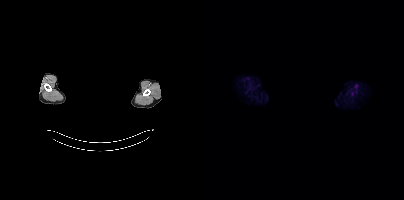
Any black rectangle over the head is a privacy mask, not anatomy. Two-panel axial: CT | PSMA PET, [18F]PSMA-1007 tracer. Slice position z = 1826 mm. PET matrix 200×200, 4.1 mm in-plane voxel size. No tumor lesions annotated on this slice.